Technique: Two-panel axial: CT | PSMA PET, 18F tracer. PET matrix 256×256, 2.7 mm in-plane voxel size.
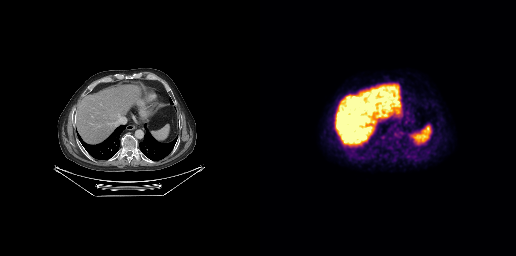
Findings: Negative for PSMA-avid disease on this slice.